Technique: Left: CT. Right: PSMA PET, same axial level, [18F]PSMA-1007 tracer. acquired on GE Discovery 690. PET matrix 256×256, 2.7 mm in-plane voxel size.
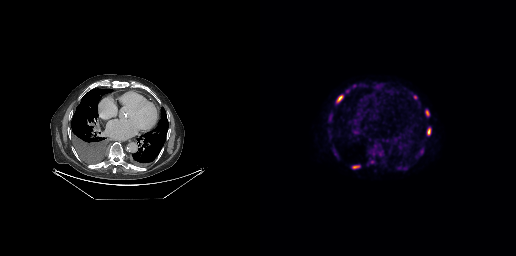
Findings: Coordinates are pixels of the whole 516×256 image, on the PET (right) panel. (showing 7 of 8 foci) PSMA-avid tumor lesion bounding boxes (x0, y0)-(x1, y1): (336, 95)-(343, 102) / (427, 127)-(431, 135) / (425, 110)-(429, 116) / (329, 112)-(332, 118) / (352, 165)-(359, 168) / (376, 84)-(380, 88) / (413, 95)-(417, 99).